Technique: Two-panel axial: CT | PSMA PET, [68Ga]Ga-PSMA-11 tracer. slice 278 of 411. PET matrix 200×200, 4.1 mm in-plane voxel size.
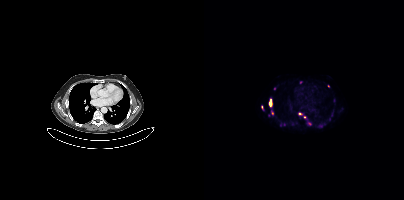
Findings: Coordinates are pixels of the whole 404×200 image, on the PET (right) panel. (showing 9 of 11 foci) PSMA-avid tumor lesion bounding boxes (x0, y0)-(x1, y1): (269, 101)-(271, 106) | (298, 112)-(302, 115). Small PSMA-avid foci (2 to 4 PET voxels across) near (center x, center y): (274, 88) | (280, 124) | (261, 107) | (300, 82) | (328, 86) | (304, 117) | (324, 123).